Left: CT. Right: PSMA PET, same axial level, 18F-PSMA tracer.
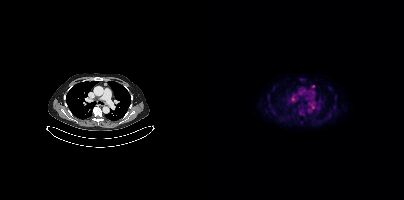
Coordinates are pixels of the whole 404×200 image, on the PET (right) panel. PSMA-avid tumor lesion bounding boxes:
| # | x0 | y0 | x1 | y1 |
|---|---|---|---|---|
| 1 | 311 | 105 | 319 | 109 |
Small PSMA-avid foci (2 to 4 PET voxels across) near (center x, center y): (293, 99); (313, 86).